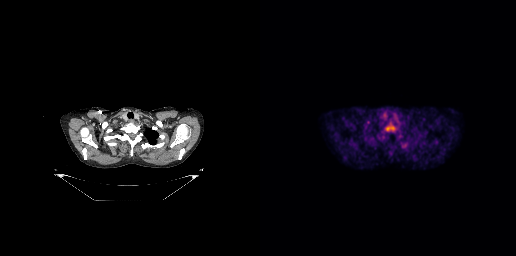
Coordinates are pixels of the whole 516×256 image, on the PET (right) panel. PSMA-avid tumor lesion bounding box (x0,y0,x1,y1): [385,121,396,131].